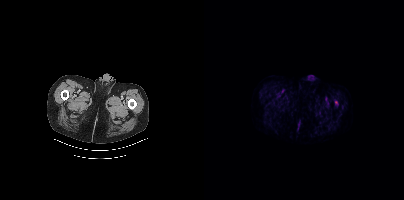
Coordinates are pixels of the whole 404×200 image, on the PET (right) panel. Small PSMA-avid focus (2 to 4 PET voxels across) near (center x, center y): (336, 102).